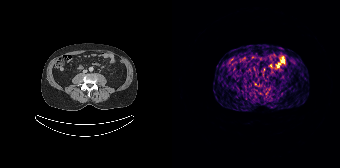
Technique: Two-panel axial: CT | PSMA PET, [68Ga]Ga-PSMA-11 tracer. slice position z = -1095 mm.
Findings: This slice has no annotated PSMA-avid lesion.